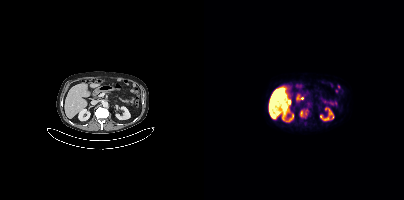
Coordinates are pixels of the whole 404×200 image, on the PET (right) panel. PSMA-avid tumor lesion bounding box (x0,y0,x1,y1): [300,110,307,117].